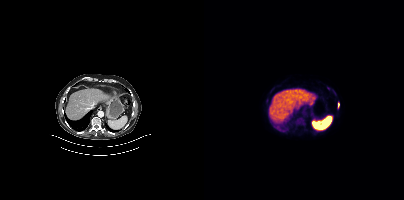
Paired axial CT (left) and PSMA PET (right), 18F-PSMA tracer. PET matrix 200×200, 4.1 mm in-plane voxel size.
Coordinates are pixels of the whole 404×200 image, on the PET (right) panel. PSMA-avid tumor lesion bounding boxes (partial; 1 more focus not listed):
| # | x0 | y0 | x1 | y1 |
|---|---|---|---|---|
| 1 | 338 | 103 | 339 | 107 |